Technique: Left: CT. Right: PSMA PET, same axial level, 68Ga tracer. acquired on Siemens Biograph 64-4R TruePoint. slice position z = -1566 mm. PET matrix 168×168, 4.1 mm in-plane voxel size.
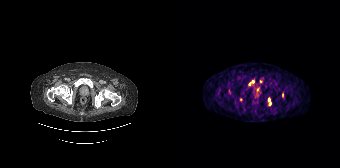
Findings: Coordinates are pixels of the whole 340×168 image, on the PET (right) panel. PSMA-avid tumor lesion bounding boxes (x1, y1, x2, y2): x1=268 y1=98 x2=271 y2=105 | x1=282 y1=93 x2=283 y2=97. Small PSMA-avid foci (2 to 4 PET voxels across) near (center x, center y): (261, 81) | (253, 81) | (249, 84) | (229, 91) | (240, 98).